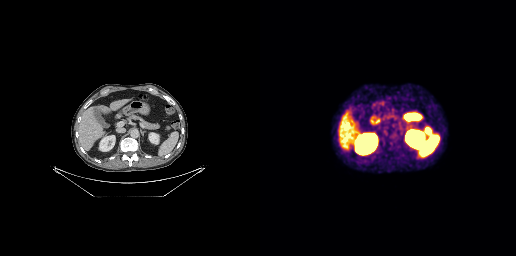
Findings: Coordinates are pixels of the whole 516×256 image, on the PET (right) panel. PSMA-avid tumor lesion bounding box (x1, y1, x2, y2): x1=425 y1=127 x2=431 y2=134.
- Two-panel axial: CT | PSMA PET, 68Ga-PSMA tracer
- acquired on GE Discovery 690
- slice position z = -584 mm
- PET matrix 256×256, 2.7 mm in-plane voxel size